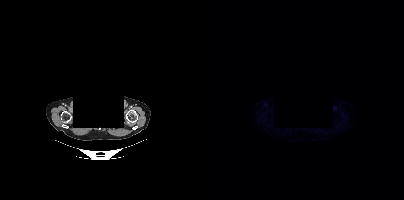
Findings: Negative for PSMA-avid disease on this slice.
Technique: Left: CT. Right: PSMA PET, same axial level, [18F]PSMA-1007 tracer. acquired on Siemens Biograph mCT Flow 20.
Note: Privacy masking over the head, with the pixels inside a rectangle set to black.